Two-panel axial: CT | PSMA PET, [18F]PSMA-1007 tracer.
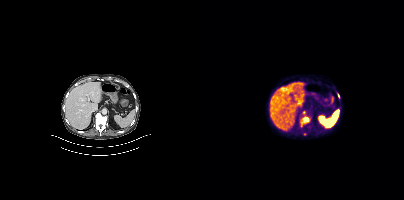
Coordinates are pixels of the whole 404×200 image, on the PET (right) panel. PSMA-avid tumor lesion bounding box (x1, y1, x2, y2): x1=300 y1=116 x2=310 y2=127. Small PSMA-avid foci (2 to 4 PET voxels across) near (center x, center y): (304, 112) / (338, 95).